Two-panel axial: CT | PSMA PET, [68Ga]Ga-PSMA-11 tracer. Acquired on GE Discovery 690. PET matrix 256×256, 2.7 mm in-plane voxel size.
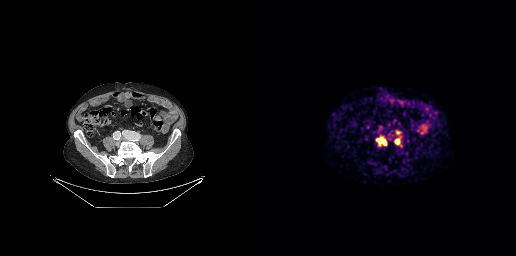
Coordinates are pixels of the whole 516×256 image, on the PET (right) panel. PSMA-avid tumor lesion bounding boxes (partial; 1 more focus not listed):
| # | x0 | y0 | x1 | y1 |
|---|---|---|---|---|
| 1 | 377 | 138 | 386 | 145 |
| 2 | 395 | 138 | 399 | 143 |
| 3 | 396 | 131 | 400 | 133 |